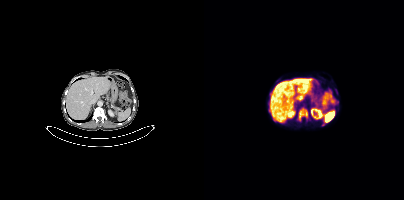
Coordinates are pixels of the whole 404×200 image, on the PET (right) panel. PSMA-avid tumor lesion bounding box (x0,y0,x1,y1): [299,108,307,120].